Technique: Paired axial CT (left) and PSMA PET (right), [18F]PSMA-1007 tracer. PET matrix 200×200, 4.1 mm in-plane voxel size.
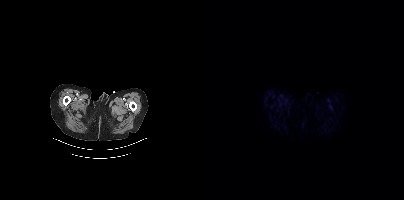
Findings: No tumor lesions annotated on this slice.